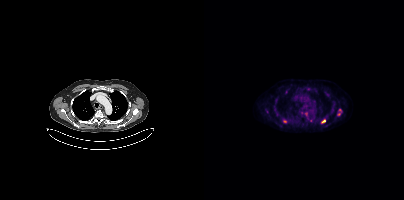
Paired axial CT (left) and PSMA PET (right), [18F]PSMA-1007 tracer. Acquired on Siemens Biograph mCT Flow 20. Slice 292 of 387. Coordinates are pixels of the whole 404×200 image, on the PET (right) panel. (showing 7 of 8 foci) Small PSMA-avid foci (2 to 4 PET voxels across) near (center x, center y): (323, 121) (311, 120) (303, 114) (308, 88) (338, 114) (285, 121) (339, 109).